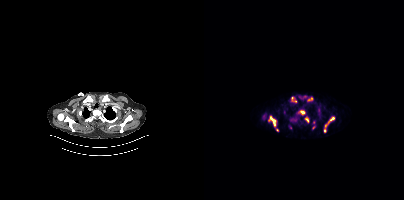
{"modality":"PSMA PET/CT","view":"axial","tracer":"[68Ga]Ga-PSMA-11","image_size":[404,200],"boxes_on":"pet_panel","coord_format":"x0,y0,x1,y1","partial":true,"lesion_bboxes":[[268,116,276,126],[324,117,334,130],[291,115,297,122],[291,97,296,102],[297,110,304,114],[305,117,308,122],[308,97,312,101]],"small_foci_centers":[[277,130],[313,122],[313,127],[318,107]]}